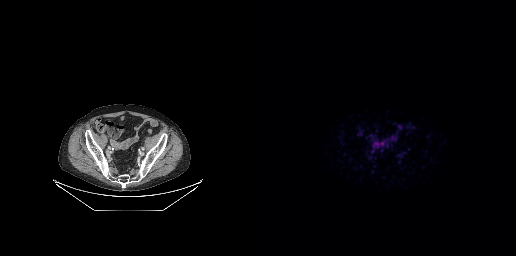
Paired axial CT (left) and PSMA PET (right), 68Ga tracer. Slice position z = -773 mm. This slice has no annotated PSMA-avid lesion.